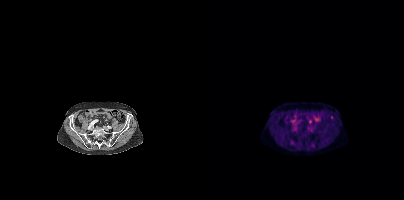
{"modality":"PSMA PET/CT","view":"axial","tracer":"[18F]PSMA-1007","image_size":[404,200],"boxes_on":"pet_panel","coord_format":"x0,y0,x1,y1","partial":true,"lesion_bboxes":[],"small_foci_centers":[[331,117]]}